- Two-panel axial: CT | PSMA PET, 68Ga tracer
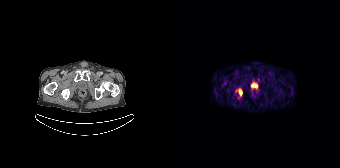
Findings: Coordinates are pixels of the whole 340×168 image, on the PET (right) panel. PSMA-avid tumor lesion bounding box (x1, y1, x2, y2): x1=238 y1=89 x2=242 y2=95.